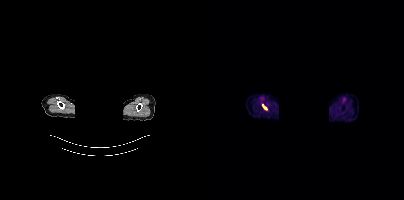
Technique: Two-panel axial: CT | PSMA PET, 18F tracer. slice 361 of 397. PET matrix 200×200, 4.1 mm in-plane voxel size.
Note: Face de-identified by blanking a block of the head.
Findings: Coordinates are pixels of the whole 404×200 image, on the PET (right) panel. Small PSMA-avid focus (2 to 4 PET voxels across) near (center x, center y): (263, 106).